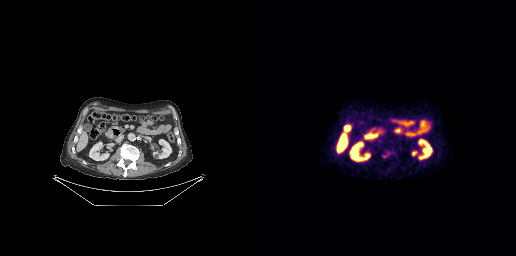
Coordinates are pixels of the whole 516×256 image, on the PET (right) panel. PSMA-avid tumor lesion bounding box (x0,y0,x1,y1): [382,150,390,158]. Paired axial CT (left) and PSMA PET (right), 18F-PSMA tracer. Acquired on GE Discovery 690. PET matrix 256×256, 2.7 mm in-plane voxel size.